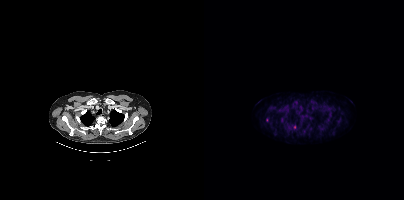
Left: CT. Right: PSMA PET, same axial level, [18F]PSMA-1007 tracer. Slice position z = -1041 mm. Coordinates are pixels of the whole 404×200 image, on the PET (right) panel. Small PSMA-avid focus (2 to 4 PET voxels across) near (center x, center y): (294, 126).